modality: PSMA PET/CT | tracer: 18F-PSMA | view: axial
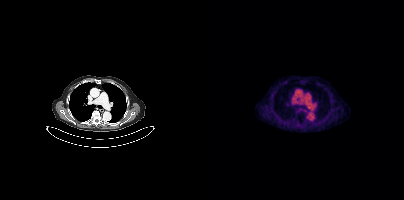
No tumor lesions annotated on this slice.